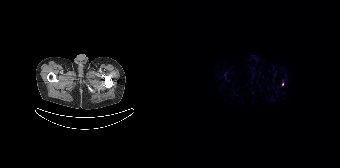
{"modality":"PSMA PET/CT","view":"axial","tracer":"18F","image_size":[340,168],"boxes_on":"pet_panel","coord_format":"x0,y0,x1,y1","lesion_bboxes":[],"small_foci_centers":[[282,83]]}